Technique: Two-panel axial: CT | PSMA PET, [18F]PSMA-1007 tracer. acquired on GE Discovery 690.
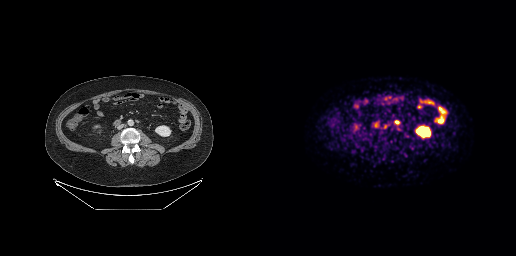
Findings: Coordinates are pixels of the whole 516×256 image, on the PET (right) panel. PSMA-avid tumor lesion bounding box (x0, y0)-(x1, y1): (395, 120)-(399, 123).